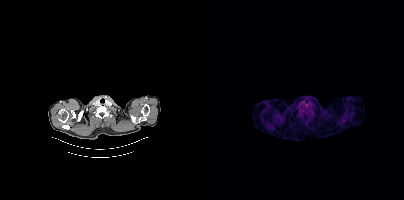
No tumor lesions annotated on this slice.
modality: PSMA PET/CT | tracer: 18F | view: axial